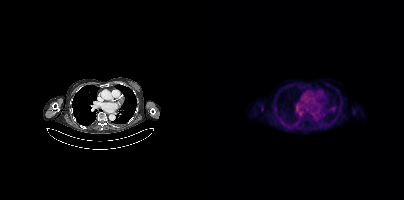
No PSMA-avid tumor lesions on this slice.
modality: PSMA PET/CT | tracer: [18F]PSMA-1007 | view: axial | PET matrix: 200×200